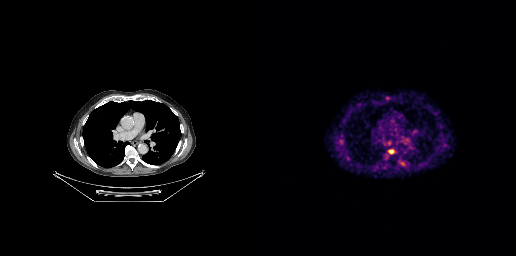
{"modality":"PSMA PET/CT","view":"axial","tracer":"68Ga-PSMA","image_size":[516,256],"boxes_on":"pet_panel","coord_format":"x0,y0,x1,y1","lesion_bboxes":[[400,161,404,165],[389,150,393,152]]}